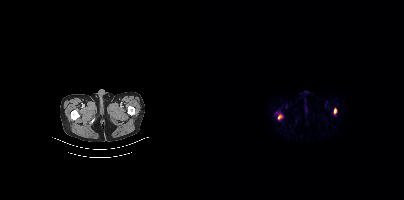
- Left: CT. Right: PSMA PET, same axial level, [18F]PSMA-1007 tracer
- slice 11 of 367
Findings: Coordinates are pixels of the whole 404×200 image, on the PET (right) panel. PSMA-avid tumor lesion bounding box (x0,y0,x1,y1): [334,108,336,113]. Small PSMA-avid focus (2 to 4 PET voxels across) near (center x, center y): (279, 117).